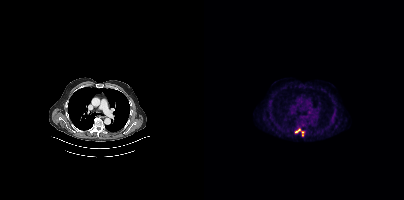
Technique: Left: CT. Right: PSMA PET, same axial level, 18F tracer. acquired on Siemens Biograph mCT Flow 20. PET matrix 200×200, 4.1 mm in-plane voxel size.
Findings: Coordinates are pixels of the whole 404×200 image, on the PET (right) panel. PSMA-avid tumor lesion bounding box (x1, y1, x2, y2): x1=295 y1=128 x2=304 y2=135.